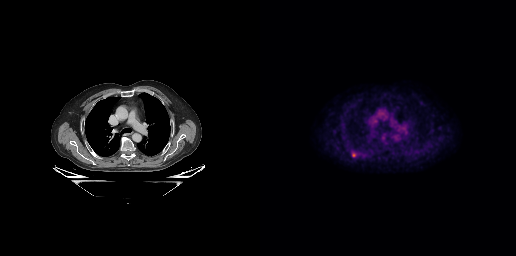
modality: PSMA PET/CT | tracer: 18F-PSMA | view: axial
Coordinates are pixels of the whole 516×256 image, on the PET (right) panel. PSMA-avid tumor lesion bounding box (x1, y1, x2, y2): x1=352 y1=152 x2=356 y2=157.